Two-panel axial: CT | PSMA PET, 18F tracer.
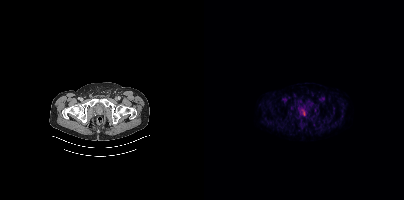
Coordinates are pixels of the whole 404×200 image, on the PET (right) panel. PSMA-avid tumor lesion bounding box (x0,y0,x1,y1): [302,110,305,115].